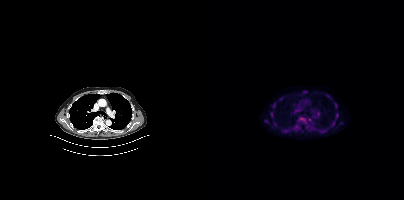
Technique: Left: CT. Right: PSMA PET, same axial level, 18F-PSMA tracer. acquired on Siemens Biograph mCT Flow 20. slice 284 of 401.
Findings: Coordinates are pixels of the whole 404×200 image, on the PET (right) panel. (showing 7 of 8 foci) PSMA-avid tumor lesion bounding boxes (x0,y0,x1,y1): [298,117,306,122], [335,103,337,108], [271,112,272,116]. Small PSMA-avid foci (2 to 4 PET voxels across) near (center x, center y): (337, 114), (274, 105), (309, 119), (265, 120).